- Paired axial CT (left) and PSMA PET (right), [68Ga]Ga-PSMA-11 tracer
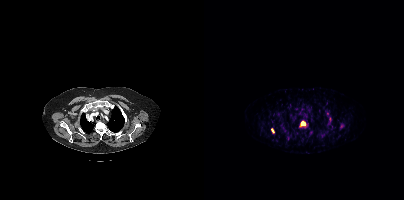
Findings: Coordinates are pixels of the whole 404×200 image, on the PET (right) panel. (showing 5 of 6 foci) PSMA-avid tumor lesion bounding boxes (x1, y1, x2, y2): x1=299 y1=121 x2=308 y2=128; x1=271 y1=128 x2=274 y2=133; x1=329 y1=117 x2=331 y2=121. Small PSMA-avid foci (2 to 4 PET voxels across) near (center x, center y): (341, 126); (327, 113).